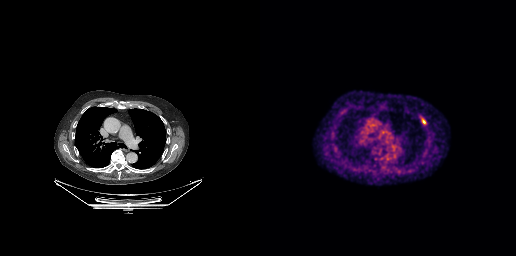
{"modality":"PSMA PET/CT","view":"axial","tracer":"[18F]PSMA-1007","image_size":[516,256],"boxes_on":"pet_panel","coord_format":"x0,y0,x1,y1","lesion_bboxes":[[422,119,425,123]]}